Left: CT. Right: PSMA PET, same axial level, [18F]PSMA-1007 tracer. Acquired on Siemens Biograph mCT Flow 20.
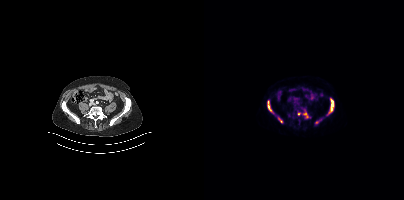
Coordinates are pixels of the whole 404×200 image, on the PET (right) panel. PSMA-avid tumor lesion bounding boxes:
| # | x0 | y0 | x1 | y1 |
|---|---|---|---|---|
| 1 | 330 | 99 | 333 | 111 |
| 2 | 267 | 100 | 271 | 111 |
| 3 | 279 | 118 | 282 | 122 |
Small PSMA-avid foci (2 to 4 PET voxels across) near (center x, center y): (298, 114); (306, 117); (305, 113).